Paired axial CT (left) and PSMA PET (right), 18F tracer. Acquired on GE Discovery 690. PET matrix 256×256, 2.7 mm in-plane voxel size.
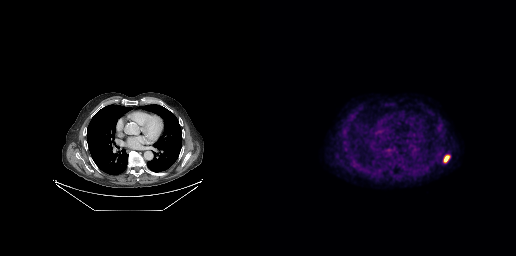
Coordinates are pixels of the whole 516×256 image, on the PET (right) panel. PSMA-avid tumor lesion bounding box (x0, y0)-(x1, y1): (444, 155)-(449, 162).